modality: PSMA PET/CT | tracer: 18F | view: axial | PET matrix: 200×200
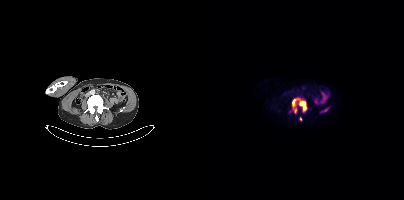
Coordinates are pixels of the whole 404×200 image, on the PET (right) panel. PSMA-avid tumor lesion bounding box (x1, y1, x2, y2): x1=292 y1=98 x2=307 y2=113. Small PSMA-avid foci (2 to 4 PET voxels across) near (center x, center y): (300, 118) | (325, 110).